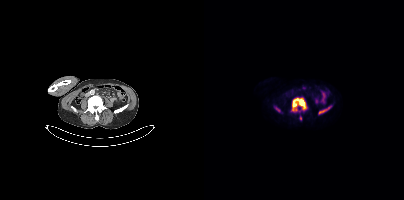
Two-panel axial: CT | PSMA PET, 18F tracer. Acquired on Siemens Biograph mCT Flow 20. Slice position z = -1314 mm. PET matrix 200×200, 4.1 mm in-plane voxel size. Coordinates are pixels of the whole 404×200 image, on the PET (right) panel. PSMA-avid tumor lesion bounding boxes (x1, y1, x2, y2): x1=292 y1=98 x2=306 y2=112 / x1=319 y1=107 x2=329 y2=113. Small PSMA-avid foci (2 to 4 PET voxels across) near (center x, center y): (277, 108) / (300, 118).